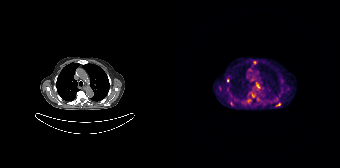
{"modality":"PSMA PET/CT","view":"axial","tracer":"68Ga","image_size":[340,168],"boxes_on":"pet_panel","coord_format":"x0,y0,x1,y1","lesion_bboxes":[[249,92,255,97],[256,82,259,88]],"small_foci_centers":[[254,62],[249,100],[258,99],[277,99],[231,103],[278,104],[227,80]]}